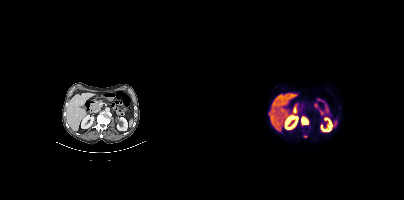
Coordinates are pixels of the whole 404×200 image, on the PET (right) panel. PSMA-avid tumor lesion bounding box (x0, y0)-(x1, y1): (302, 117)-(308, 123). Small PSMA-avid focus (2 to 4 PET voxels across) near (center x, center y): (304, 136).